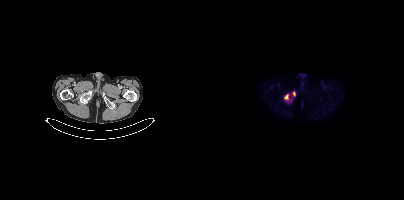
Findings: Coordinates are pixels of the whole 404×200 image, on the PET (right) panel. PSMA-avid tumor lesion bounding boxes (x1, y1, x2, y2): x1=284 y1=94 x2=291 y2=101 | x1=293 y1=92 x2=295 y2=96.
Technique: Two-panel axial: CT | PSMA PET, [18F]PSMA-1007 tracer. acquired on Siemens Biograph mCT Flow 20. slice 43 of 413.